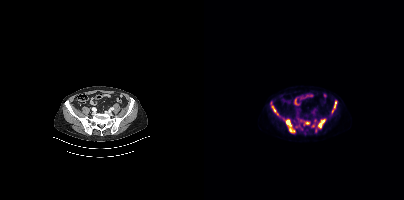
Paired axial CT (left) and PSMA PET (right), [18F]PSMA-1007 tracer. Acquired on Siemens Biograph mCT Flow 20. Slice 109 of 407. PET matrix 200×200, 4.1 mm in-plane voxel size. Coordinates are pixels of the whole 404×200 image, on the PET (right) panel. (showing 10 of 11 foci) PSMA-avid tumor lesion bounding boxes (x0,y0,x1,y1): [285,119,294,132], [318,119,325,128], [295,125,303,130], [332,101,336,112], [271,102,275,112], [304,121,309,125]. Small PSMA-avid foci (2 to 4 PET voxels across) near (center x, center y): (315, 120), (316, 130), (277, 114), (312, 125).